modality: PSMA PET/CT | tracer: 18F | view: axial | PET matrix: 200×200
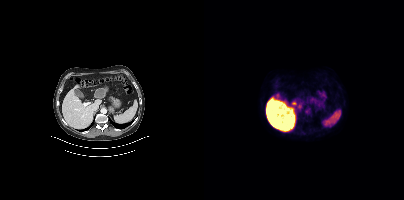
Negative for PSMA-avid disease on this slice.